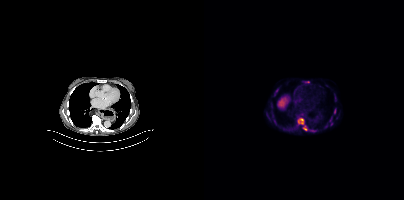
Technique: Paired axial CT (left) and PSMA PET (right), [18F]PSMA-1007 tracer. acquired on Siemens Biograph mCT Flow 20. PET matrix 200×200, 4.1 mm in-plane voxel size.
Findings: Coordinates are pixels of the whole 404×200 image, on the PET (right) panel. (showing 4 of 5 foci) PSMA-avid tumor lesion bounding boxes (x1, y1, x2, y2): x1=297 y1=117 x2=307 y2=130 / x1=305 y1=81 x2=309 y2=82 / x1=334 y1=109 x2=335 y2=113. Small PSMA-avid focus (2 to 4 PET voxels across) near (center x, center y): (276, 90).